modality: PSMA PET/CT | tracer: 18F | view: axial
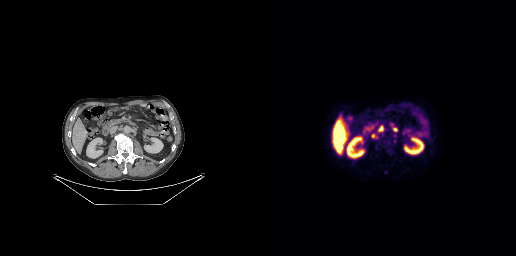
Coordinates are pixels of the whole 516×256 image, on the PET (right) panel. PSMA-avid tumor lesion bounding boxes (x0,y0,x1,y1): [378,125,383,131] [393,127,397,131] [372,134,377,138].